Left: CT. Right: PSMA PET, same axial level, [18F]PSMA-1007 tracer. Slice position z = 1658 mm.
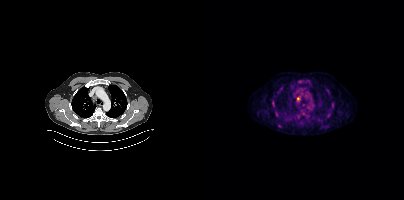
Coordinates are pixels of the whole 404×200 image, on the PET (right) panel. PSMA-avid tumor lesion bounding boxes (partial; 2 more foci not listed):
| # | x0 | y0 | x1 | y1 |
|---|---|---|---|---|
| 1 | 301 | 110 | 304 | 115 |
Small PSMA-avid focus (2 to 4 PET voxels across) near (center x, center y): (298, 97).